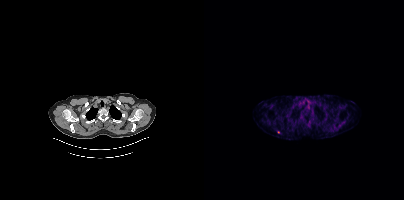
Left: CT. Right: PSMA PET, same axial level, 68Ga-PSMA tracer. Acquired on Siemens Biograph mCT Flow 20. Slice position z = -505 mm. PET matrix 200×200, 4.1 mm in-plane voxel size. Coordinates are pixels of the whole 404×200 image, on the PET (right) panel. Small PSMA-avid focus (2 to 4 PET voxels across) near (center x, center y): (278, 132).